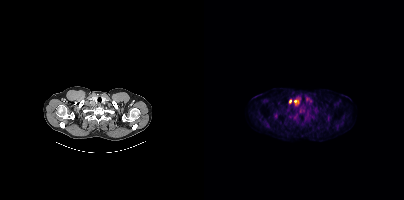
Coordinates are pixels of the whole 404×200 image, on the PET (right) panel. PSMA-avid tumor lesion bounding boxes (x0, y0)-(x1, y1): (294, 99)-(299, 104) / (289, 99)-(291, 103).